Two-panel axial: CT | PSMA PET, 18F-PSMA tracer. Acquired on Siemens Biograph mCT Flow 20. Slice 193 of 448. PET matrix 200×200, 4.1 mm in-plane voxel size.
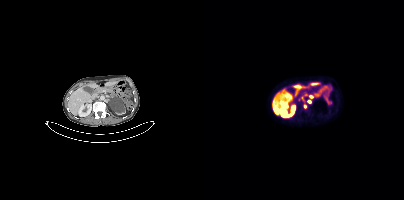
Coordinates are pixels of the whole 404×200 image, on the PET (right) panel. PSMA-avid tumor lesion bounding boxes:
| # | x0 | y0 | x1 | y1 |
|---|---|---|---|---|
| 1 | 302 | 98 | 305 | 103 |
Small PSMA-avid foci (2 to 4 PET voxels across) near (center x, center y): (305, 106); (311, 96); (309, 101).